modality: PSMA PET/CT | tracer: 18F | view: axial | PET matrix: 200×200
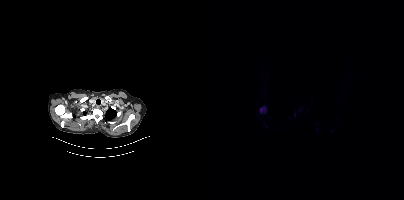
Coordinates are pixels of the whole 404×200 image, on the PET (right) panel. (showing 2 of 3 foci) PSMA-avid tumor lesion bounding box (x0,y0,x1,y1): [260,107,265,112]. Small PSMA-avid focus (2 to 4 PET voxels across) near (center x, center y): (299, 109).